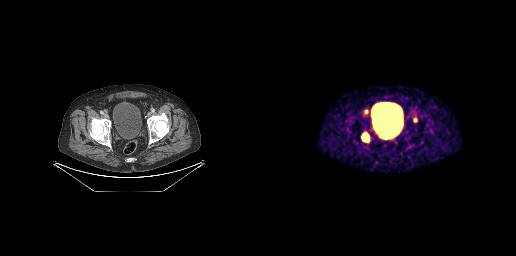
Technique: Paired axial CT (left) and PSMA PET (right), 68Ga-PSMA tracer.
Findings: Coordinates are pixels of the whole 516×256 image, on the PET (right) panel. PSMA-avid tumor lesion bounding boxes (x0, y0)-(x1, y1): (361, 133)-(369, 141) | (364, 109)-(368, 114). Small PSMA-avid focus (2 to 4 PET voxels across) near (center x, center y): (415, 119).